Paired axial CT (left) and PSMA PET (right), 18F-PSMA tracer. Slice 85 of 429.
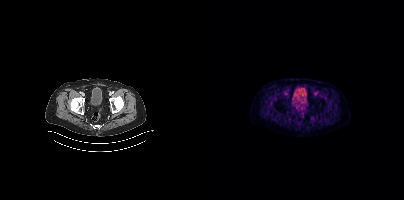
Negative for PSMA-avid disease on this slice.